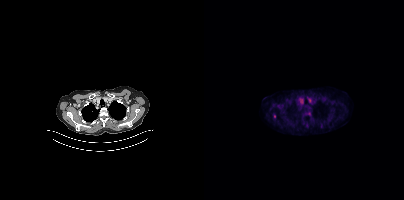
Paired axial CT (left) and PSMA PET (right), 18F-PSMA tracer. Slice position z = -401 mm. PET matrix 200×200, 4.1 mm in-plane voxel size. Coordinates are pixels of the whole 404×200 image, on the PET (right) panel. (showing 1 of 2 foci) PSMA-avid tumor lesion bounding box (x0,y0,x1,y1): [274,114,275,118].